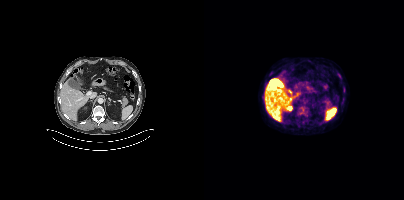
{"modality":"PSMA PET/CT","view":"axial","tracer":"18F-PSMA","image_size":[404,200],"boxes_on":"pet_panel","coord_format":"x0,y0,x1,y1","psma_avid_lesions":false}